Left: CT. Right: PSMA PET, same axial level, 18F tracer. Slice 232 of 448. PET matrix 200×200, 4.1 mm in-plane voxel size.
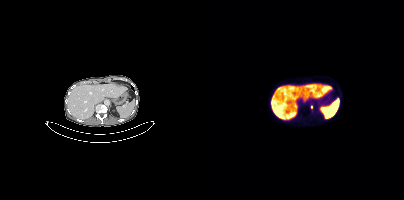
Coordinates are pixels of the whole 404×200 image, on the PET (right) panel. Small PSMA-avid focus (2 to 4 PET voxels across) near (center x, center y): (311, 107).